Paired axial CT (left) and PSMA PET (right), 68Ga-PSMA tracer. PET matrix 168×168, 4.1 mm in-plane voxel size.
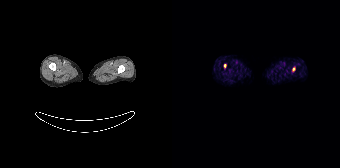
Coordinates are pixels of the whole 340×168 image, on the PET (right) panel. Small PSMA-avid foci (2 to 4 PET voxels across) near (center x, center y): (225, 65), (293, 68).